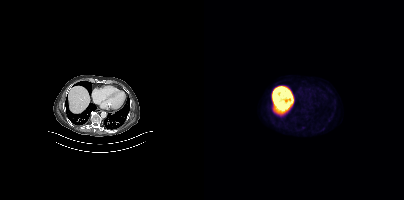
Paired axial CT (left) and PSMA PET (right), 18F tracer. PET matrix 200×200, 4.1 mm in-plane voxel size. Coordinates are pixels of the whole 404×200 image, on the PET (right) panel. Small PSMA-avid focus (2 to 4 PET voxels across) near (center x, center y): (323, 128).